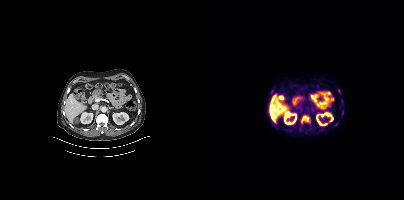
Coordinates are pixels of the whole 404×200 image, on the PET (right) panel. (showing 5 of 7 foci) PSMA-avid tumor lesion bounding boxes (x1, y1, x2, y2): x1=300 y1=115 x2=310 y2=124; x1=270 y1=90 x2=273 y2=94; x1=334 y1=122 x2=338 y2=126; x1=342 y1=110 x2=343 y2=114. Small PSMA-avid focus (2 to 4 PET voxels across) near (center x, center y): (339, 90).